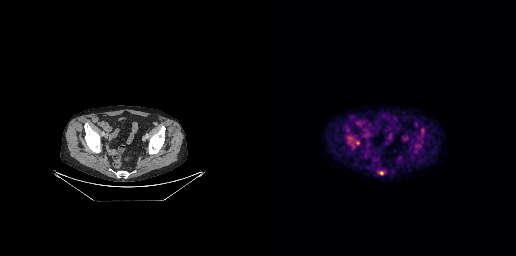
Findings: Coordinates are pixels of the whole 516×256 image, on the PET (right) panel. PSMA-avid tumor lesion bounding boxes (x0,y0,x1,y1): [379,171,383,174] [421,129,424,134]. Small PSMA-avid focus (2 to 4 PET voxels across) near (center x, center y): (357, 142).
- Left: CT. Right: PSMA PET, same axial level, [18F]PSMA-1007 tracer
- acquired on GE Discovery 690